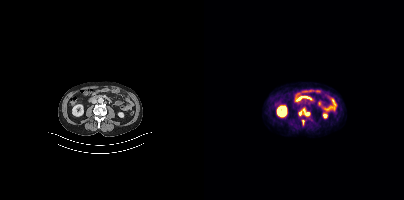
Coordinates are pixels of the whole 404×200 image, on the PET (right) panel. PSMA-avid tumor lesion bounding boxes (x0, y0)-(x1, y1): (299, 108)-(309, 116); (302, 120)-(304, 124).
modality: PSMA PET/CT | tracer: 18F-PSMA | view: axial